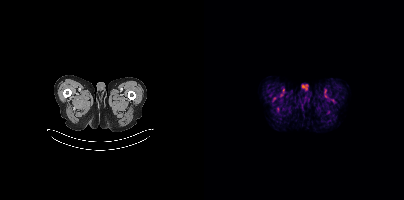
{"image_size":[404,200],"boxes_on":"pet_panel","coord_format":"x0,y0,x1,y1","psma_avid_lesions":false,"modality":"PSMA PET/CT","view":"axial","tracer":"18F-PSMA"}